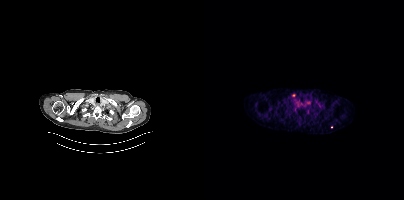
Only PSMA-avid lesion pieces thinner than 2 PET voxels on this slice (not listed). Paired axial CT (left) and PSMA PET (right), [68Ga]Ga-PSMA-11 tracer. Slice 308 of 373.